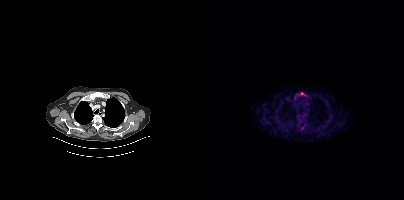
Findings: Coordinates are pixels of the whole 404×200 image, on the PET (right) panel. Small PSMA-avid focus (2 to 4 PET voxels across) near (center x, center y): (302, 93).
Technique: Left: CT. Right: PSMA PET, same axial level, 18F-PSMA tracer. acquired on Siemens Biograph mCT Flow 20. PET matrix 200×200, 4.1 mm in-plane voxel size.